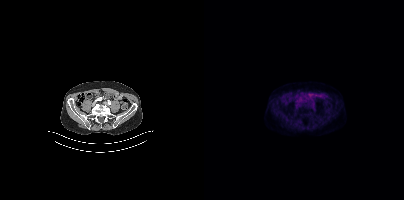
No PSMA-avid tumor lesions on this slice. Two-panel axial: CT | PSMA PET, [18F]PSMA-1007 tracer. PET matrix 200×200, 4.1 mm in-plane voxel size.